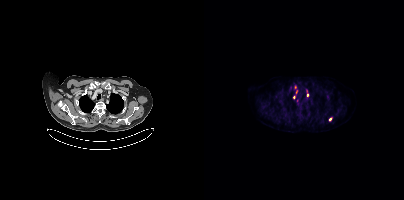
Technique: Paired axial CT (left) and PSMA PET (right), 18F-PSMA tracer. acquired on Siemens Biograph mCT Flow 20. slice position z = -401 mm.
Findings: Coordinates are pixels of the whole 404×200 image, on the PET (right) panel. (showing 1 of 3 foci) Small PSMA-avid focus (2 to 4 PET voxels across) near (center x, center y): (330, 119).